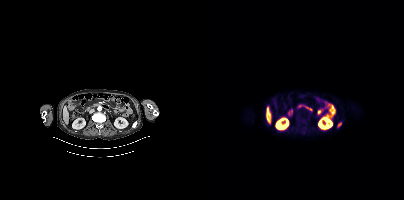
{"modality":"PSMA PET/CT","view":"axial","tracer":"[18F]PSMA-1007","image_size":[404,200],"boxes_on":"pet_panel","coord_format":"x0,y0,x1,y1","lesion_bboxes":[[337,123,341,127]]}